Technique: Left: CT. Right: PSMA PET, same axial level, 68Ga tracer.
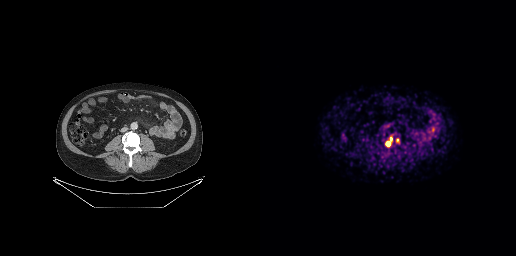
Findings: Coordinates are pixels of the whole 516×256 image, on the PET (right) panel. (showing 1 of 2 foci) PSMA-avid tumor lesion bounding box (x0,y0,x1,y1): [386,141,390,146].